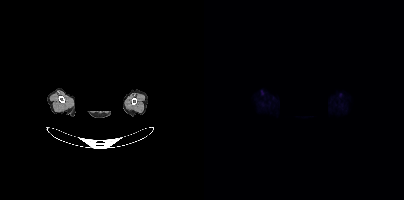
No PSMA-avid tumor lesions on this slice.
redaction: head region blacked out before release | modality: PSMA PET/CT | tracer: 18F | view: axial | PET matrix: 200×200